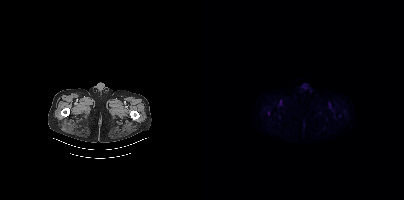
{"modality":"PSMA PET/CT","view":"axial","tracer":"18F","image_size":[404,200],"boxes_on":"pet_panel","coord_format":"x0,y0,x1,y1","lesion_bboxes":[],"small_foci_centers":[[268,112]]}